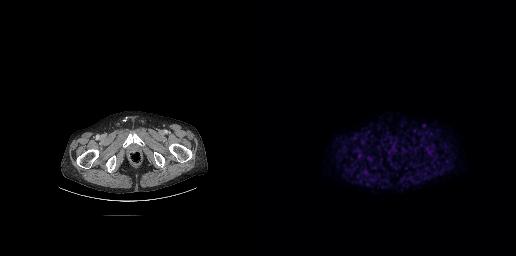
Coordinates are pixels of the whole 516×256 image, on the PET (right) panel. (showing 1 of 2 foci) Small PSMA-avid focus (2 to 4 PET voxels across) near (center x, center y): (390, 152).